Left: CT. Right: PSMA PET, same axial level, 18F-PSMA tracer. Slice position z = -808 mm.
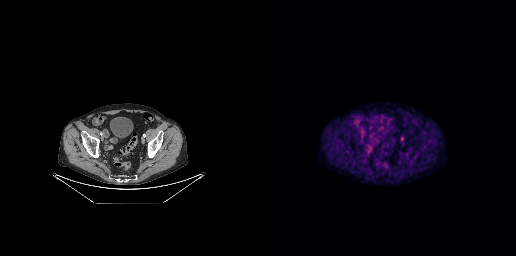
Coordinates are pixels of the whole 516×256 image, on the PET (right) panel. Small PSMA-avid focus (2 to 4 PET voxels across) near (center x, center y): (401, 138).